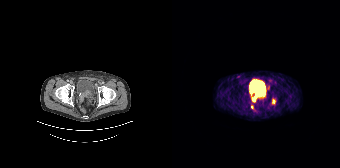
modality: PSMA PET/CT | tracer: 68Ga-PSMA | view: axial | PET matrix: 168×168
Coordinates are pixels of the whole 340×168 image, on the PET (right) panel. PSMA-avid tumor lesion bounding box (x0, y0)-(x1, y1): (272, 99)-(275, 103). Small PSMA-avid foci (2 to 4 PET voxels across) near (center x, center y): (253, 99); (257, 94); (251, 107).